- Paired axial CT (left) and PSMA PET (right), 18F-PSMA tracer
- acquired on Siemens Biograph mCT Flow 20
- slice 241 of 438
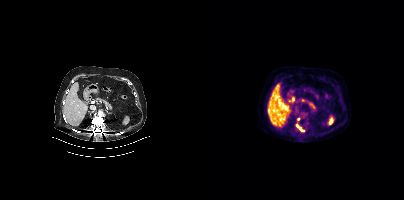
Findings: Coordinates are pixels of the whole 404×200 image, on the PET (right) panel. (showing 1 of 2 foci) PSMA-avid tumor lesion bounding box (x1, y1, x2, y2): x1=296 y1=123 x2=303 y2=131.